Paired axial CT (left) and PSMA PET (right), [18F]PSMA-1007 tracer.
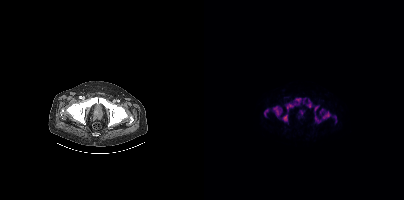
Coordinates are pixels of the whole 404×200 image, on the PET (right) panel. PSMA-avid tumor lesion bounding boxes (partial; 1 more focus not listed):
| # | x0 | y0 | x1 | y1 |
|---|---|---|---|---|
| 1 | 286 | 98 | 310 | 110 |
| 2 | 315 | 111 | 330 | 123 |
| 3 | 273 | 106 | 281 | 116 |
| 4 | 283 | 115 | 287 | 121 |
| 5 | 264 | 109 | 268 | 116 |
| 6 | 314 | 106 | 318 | 111 |
| 7 | 320 | 109 | 323 | 113 |
| 8 | 334 | 116 | 336 | 122 |